- Paired axial CT (left) and PSMA PET (right), 18F-PSMA tracer
- acquired on Siemens Biograph mCT Flow 20
- slice position z = -1345 mm
- PET matrix 200×200, 4.1 mm in-plane voxel size
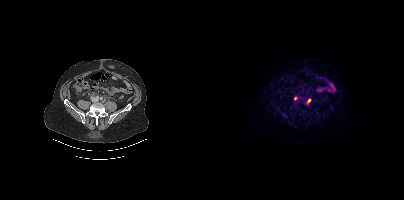
Findings: Coordinates are pixels of the whole 404×200 image, on the PET (right) panel. PSMA-avid tumor lesion bounding box (x0,y0,x1,y1): [307,99,310,103]. Small PSMA-avid focus (2 to 4 PET voxels across) near (center x, center y): (295, 98).